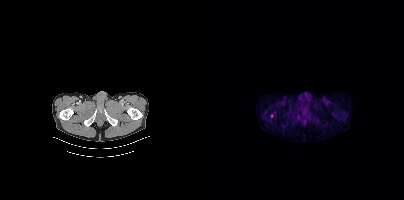
Left: CT. Right: PSMA PET, same axial level, 18F tracer.
Coordinates are pixels of the whole 404×200 image, on the PET (right) panel. PSMA-avid tumor lesion bounding boxes:
| # | x0 | y0 | x1 | y1 |
|---|---|---|---|---|
| 1 | 270 | 114 | 273 | 118 |